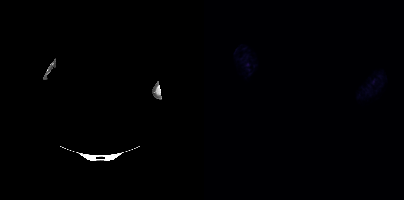
{"modality":"PSMA PET/CT","view":"axial","tracer":"[18F]PSMA-1007","image_size":[404,200],"boxes_on":"pet_panel","coord_format":"x0,y0,x1,y1","psma_avid_lesions":false,"de-identification":"head region blacked out before release"}